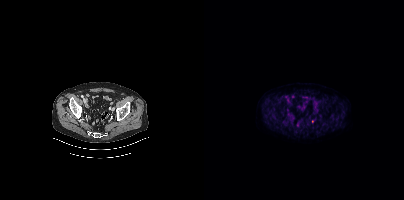
Coordinates are pixels of the whole 404×200 image, on the PET (right) panel. Small PSMA-avid focus (2 to 4 PET voxels across) near (center x, center y): (312, 121). Two-panel axial: CT | PSMA PET, [18F]PSMA-1007 tracer. Acquired on Siemens Biograph mCT Flow 20. Slice position z = -1489 mm.